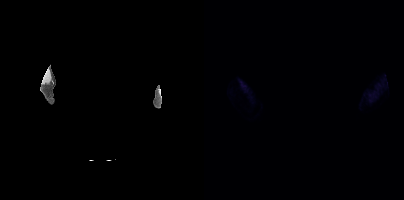
Any black rectangle over the head is a privacy mask, not anatomy.
This slice has no annotated PSMA-avid lesion.